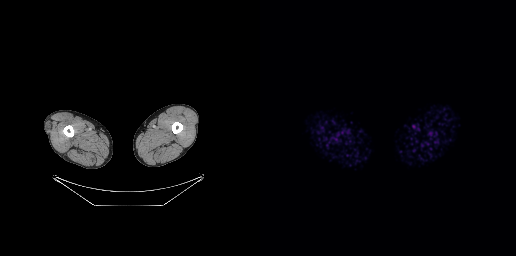
Two-panel axial: CT | PSMA PET, 18F-PSMA tracer. Acquired on GE Discovery 690. Slice position z = -920 mm. No tumor lesions annotated on this slice.